Paired axial CT (left) and PSMA PET (right), 18F-PSMA tracer. PET matrix 200×200, 4.1 mm in-plane voxel size.
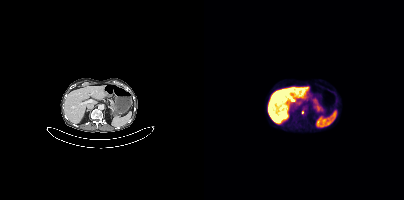
Coordinates are pixels of the whole 404×200 image, on the PET (right) panel. Small PSMA-avid focus (2 to 4 PET voxels across) near (center x, center y): (302, 112).